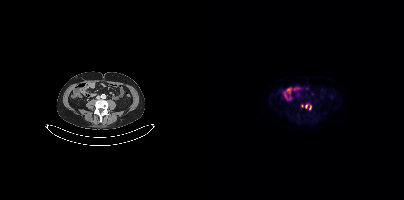
- Paired axial CT (left) and PSMA PET (right), 18F tracer
Findings: Only PSMA-avid lesion pieces thinner than 2 PET voxels on this slice (not listed).